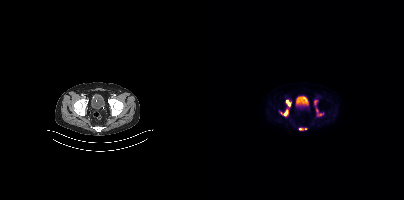
Two-panel axial: CT | PSMA PET, 18F-PSMA tracer.
Coordinates are pixels of the whole 404×200 image, on the PET (right) panel. PSMA-avid tumor lesion bounding boxes:
| # | x0 | y0 | x1 | y1 |
|---|---|---|---|---|
| 1 | 316 | 107 | 323 | 116 |
| 2 | 280 | 109 | 288 | 116 |
| 3 | 286 | 100 | 291 | 106 |
| 4 | 299 | 128 | 306 | 130 |
| 5 | 314 | 100 | 317 | 105 |